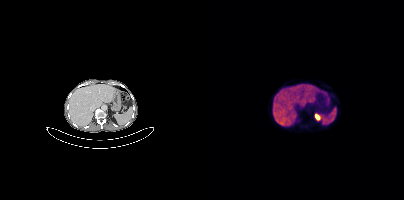
Left: CT. Right: PSMA PET, same axial level, 68Ga-PSMA tracer. Slice 215 of 409. PET matrix 200×200, 4.1 mm in-plane voxel size. No tumor lesions annotated on this slice.